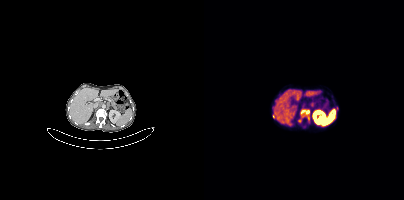
Technique: Left: CT. Right: PSMA PET, same axial level, 68Ga tracer. acquired on Siemens Biograph mCT Flow 20. PET matrix 200×200, 4.1 mm in-plane voxel size.
Findings: Coordinates are pixels of the whole 404×200 image, on the PET (right) panel. PSMA-avid tumor lesion bounding boxes (x1, y1, x2, y2): x1=301 y1=109 x2=309 y2=115; x1=298 y1=116 x2=303 y2=122. Small PSMA-avid foci (2 to 4 PET voxels across) near (center x, center y): (308, 118); (273, 116); (336, 108).